- Paired axial CT (left) and PSMA PET (right), [18F]PSMA-1007 tracer
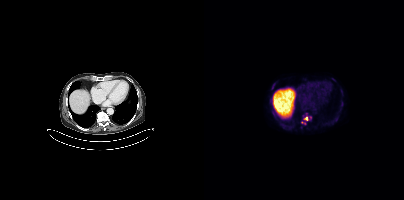
Findings: Coordinates are pixels of the whole 404×200 image, on the PET (right) panel. (showing 2 of 5 foci) PSMA-avid tumor lesion bounding box (x0,y0,x1,y1): [304,117,308,119]. Small PSMA-avid focus (2 to 4 PET voxels across) near (center x, center y): (304, 114).